Technique: Paired axial CT (left) and PSMA PET (right), [18F]PSMA-1007 tracer. acquired on Siemens Biograph 64-4R TruePoint. slice 88 of 165.
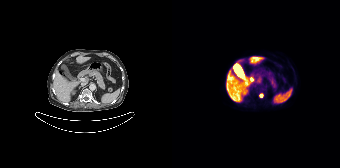
Findings: Coordinates are pixels of the whole 340×168 image, on the PET (right) panel. Small PSMA-avid focus (2 to 4 PET voxels across) near (center x, center y): (261, 95).